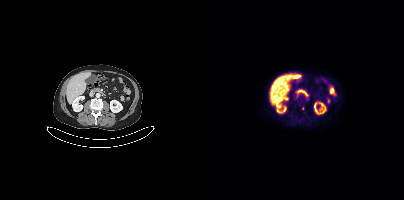
Coordinates are pixels of the whole 404×200 image, on the PET (right) panel. Small PSMA-avid focus (2 to 4 PET voxels across) near (center x, center y): (302, 107). Paired axial CT (left) and PSMA PET (right), 18F-PSMA tracer. Acquired on Siemens Biograph mCT Flow 20.